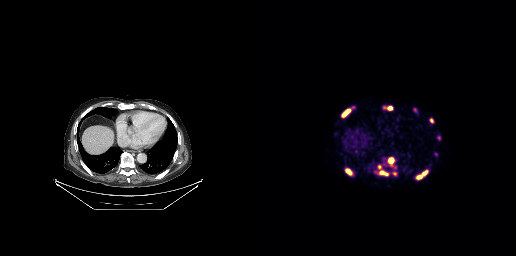
Coordinates are pixels of the whole 516×256 image, on the PET (right) panel. PSMA-avid tumor lesion bounding boxes (x0, y0)-(x1, y1): (416, 170)-(427, 179) / (345, 169)-(353, 176) / (341, 109)-(347, 117) / (380, 170)-(387, 175) / (388, 158)-(393, 162) / (430, 118)-(433, 122). Small PSMA-avid foci (2 to 4 PET voxels across) near (center x, center y): (389, 107) / (415, 109) / (439, 138) / (394, 173) / (378, 165).